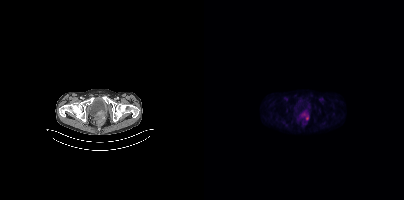
Coordinates are pixels of the whole 404×200 image, on the PET (right) panel. PSMA-avid tumor lesion bounding boxes (partial; 1 more focus not listed):
| # | x0 | y0 | x1 | y1 |
|---|---|---|---|---|
| 1 | 301 | 112 | 308 | 120 |
Two-panel axial: CT | PSMA PET, 18F-PSMA tracer. Slice 48 of 423.